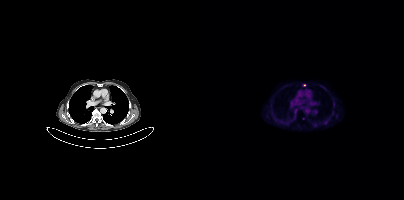
Left: CT. Right: PSMA PET, same axial level, [18F]PSMA-1007 tracer. Acquired on Siemens Biograph mCT Flow 20. Slice 269 of 391. PET matrix 200×200, 4.1 mm in-plane voxel size. Coordinates are pixels of the whole 404×200 image, on the PET (right) panel. Small PSMA-avid foci (2 to 4 PET voxels across) near (center x, center y): (304, 85); (325, 122).